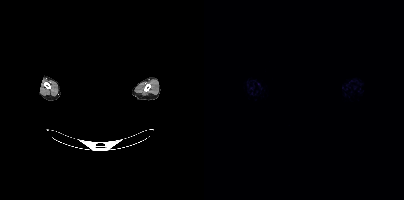
Technique: Left: CT. Right: PSMA PET, same axial level, [18F]PSMA-1007 tracer. acquired on Siemens Biograph mCT Flow 20. PET matrix 200×200, 4.1 mm in-plane voxel size.
Note: A rectangle over the head was blacked out to remove identifiable facial features.
Findings: Negative for PSMA-avid disease on this slice.